Two-panel axial: CT | PSMA PET, 18F-PSMA tracer. PET matrix 200×200, 4.1 mm in-plane voxel size.
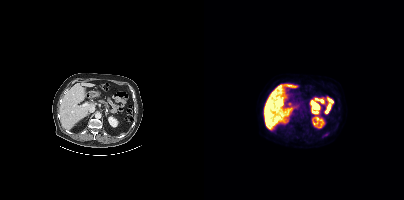
This slice has no annotated PSMA-avid lesion.